modality: PSMA PET/CT | tracer: [68Ga]Ga-PSMA-11 | view: axial | PET matrix: 256×256
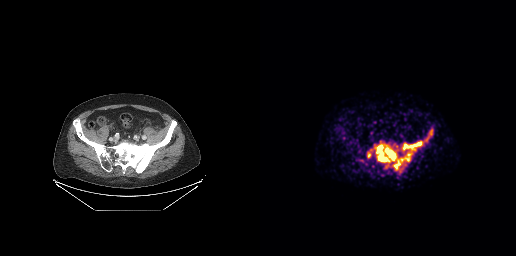
Coordinates are pixels of the whole 516×256 image, on the PET (right) panel. PSMA-avid tumor lesion bounding boxes (x0, y0)-(x1, y1): (375, 144)-(411, 169); (402, 141)-(422, 150); (430, 130)-(432, 135). Small PSMA-avid foci (2 to 4 PET voxels across) near (center x, center y): (369, 155); (426, 139).